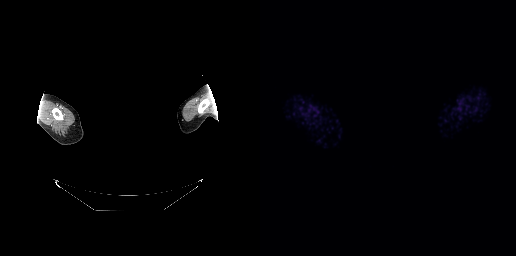
Findings: This slice has no annotated PSMA-avid lesion.
- face de-identified by blanking a block of the head
- Two-panel axial: CT | PSMA PET, [68Ga]Ga-PSMA-11 tracer
- slice position z = -146 mm